Left: CT. Right: PSMA PET, same axial level, [18F]PSMA-1007 tracer. PET matrix 200×200, 4.1 mm in-plane voxel size.
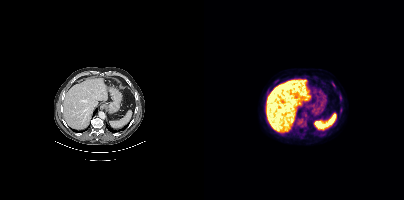
Coordinates are pixels of the whole 404×200 image, on the PET (right) panel. PSMA-avid tumor lesion bounding boxes:
| # | x0 | y0 | x1 | y1 |
|---|---|---|---|---|
| 1 | 332 | 82 | 335 | 87 |
| 2 | 340 | 109 | 342 | 113 |
Small PSMA-avid focus (2 to 4 PET voxels across) near (center x, center y): (339, 94).